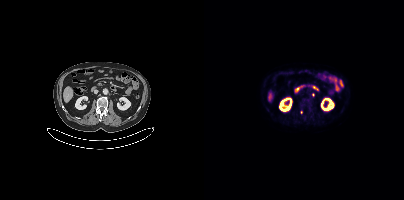
Only PSMA-avid lesion pieces thinner than 2 PET voxels on this slice (not listed).